Technique: Two-panel axial: CT | PSMA PET, 18F tracer. PET matrix 200×200, 4.1 mm in-plane voxel size.
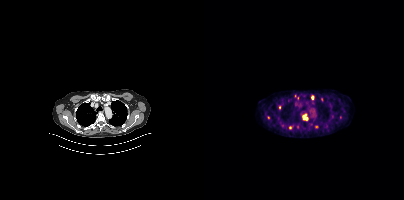
Findings: Coordinates are pixels of the whole 404×200 image, on the PET (right) panel. (showing 6 of 8 foci) PSMA-avid tumor lesion bounding box (x0, y0)-(x1, y1): (302, 114)-(307, 120). Small PSMA-avid foci (2 to 4 PET voxels across) near (center x, center y): (316, 126); (312, 97); (290, 127); (321, 99); (279, 107).